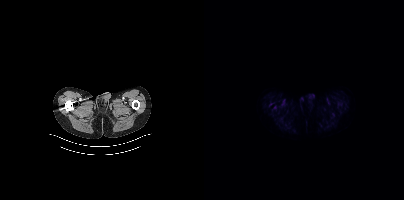
{"modality":"PSMA PET/CT","view":"axial","tracer":"18F-PSMA","image_size":[404,200],"boxes_on":"pet_panel","coord_format":"x0,y0,x1,y1","psma_avid_lesions":false}